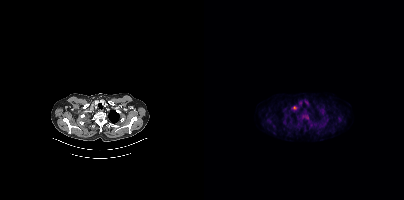
Coordinates are pixels of the whole 404×200 image, on the PET (right) panel. PSMA-avid tumor lesion bounding box (x1, y1, x2, y2): x1=301 y1=112 x2=307 y2=119. Small PSMA-avid focus (2 to 4 PET voxels across) near (center x, center y): (294, 107).